Left: CT. Right: PSMA PET, same axial level, [18F]PSMA-1007 tracer. Slice position z = -1634 mm.
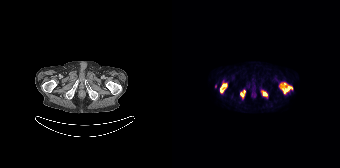
Coordinates are pixels of the whole 340×168 image, on the PET (right) panel. PSMA-avid tumor lesion bounding boxes (x0, y0)-(x1, y1): (279, 82)-(292, 94); (220, 83)-(227, 92); (261, 91)-(267, 96); (240, 90)-(245, 97).